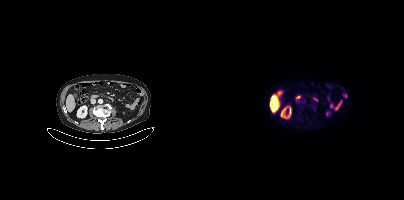
Left: CT. Right: PSMA PET, same axial level, 18F-PSMA tracer. Acquired on Siemens Biograph mCT Flow 20. PET matrix 200×200, 4.1 mm in-plane voxel size. Negative for PSMA-avid disease on this slice.